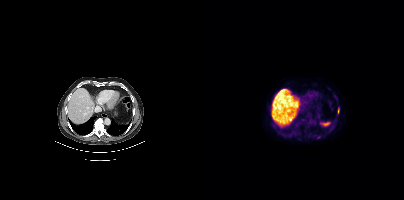
Two-panel axial: CT | PSMA PET, 18F-PSMA tracer. PET matrix 200×200, 4.1 mm in-plane voxel size. Coordinates are pixels of the whole 404×200 image, on the PET (right) panel. PSMA-avid tumor lesion bounding box (x0, y0)-(x1, y1): (338, 108)-(339, 113).